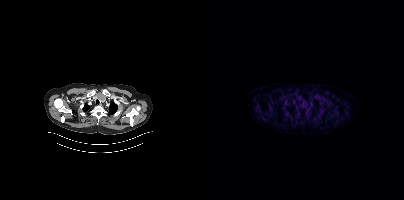
Technique: Two-panel axial: CT | PSMA PET, 18F-PSMA tracer. PET matrix 200×200, 4.1 mm in-plane voxel size.
Findings: Negative for PSMA-avid disease on this slice.